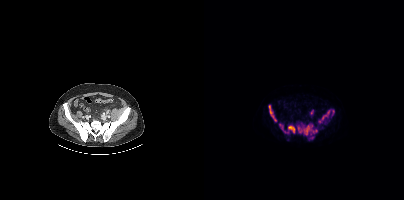
Findings: Coordinates are pixels of the whole 404×200 image, on the PET (right) panel. (showing 8 of 13 foci) PSMA-avid tumor lesion bounding boxes (x0,y0,x1,y1): [319,109,334,123] [269,105,276,121] [288,125,295,133] [303,125,310,134] [309,135,314,139] [313,129,317,133]. Small PSMA-avid foci (2 to 4 PET voxels across) near (center x, center y): (300, 131) (279, 124).
- Left: CT. Right: PSMA PET, same axial level, 18F-PSMA tracer
- acquired on Siemens Biograph mCT Flow 20
- PET matrix 200×200, 4.1 mm in-plane voxel size